Paired axial CT (left) and PSMA PET (right), 18F-PSMA tracer.
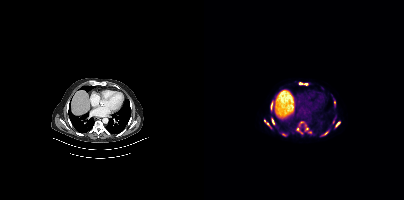
Coordinates are pixels of the whole 404×200 image, on the PET (right) panel. PSMA-avid tumor lesion bounding boxes (partial; 5 more foci not listed):
| # | x0 | y0 | x1 | y1 |
|---|---|---|---|---|
| 1 | 335 | 121 | 340 | 127 |
| 2 | 271 | 102 | 272 | 108 |
| 3 | 272 | 119 | 274 | 123 |
Small PSMA-avid foci (2 to 4 PET voxels across) near (center x, center y): (297, 129); (325, 133); (300, 83); (306, 128); (267, 123); (264, 120).